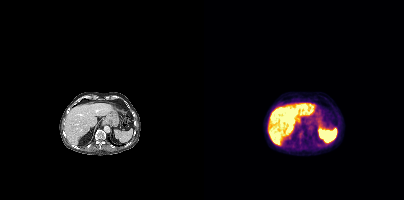
Coordinates are pixels of the whole 404×200 image, on the PET (right) panel. Small PSMA-avid foci (2 to 4 PET voxels across) near (center x, center y): (301, 133); (299, 142).